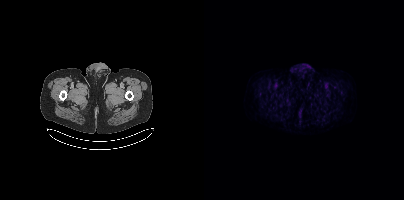
Findings: This slice has no annotated PSMA-avid lesion.
Technique: Paired axial CT (left) and PSMA PET (right), 18F tracer. acquired on Siemens Biograph mCT Flow 20.